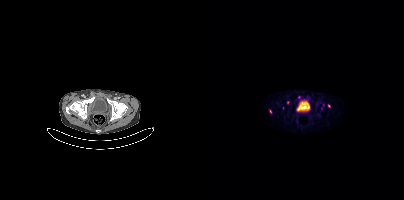
- Paired axial CT (left) and PSMA PET (right), 68Ga tracer
- acquired on Siemens Biograph mCT Flow 20
- slice 51 of 393
Findings: Coordinates are pixels of the whole 404×200 image, on the PET (right) panel. (showing 3 of 4 foci) Small PSMA-avid foci (2 to 4 PET voxels across) near (center x, center y): (329, 105) | (287, 102) | (270, 111).